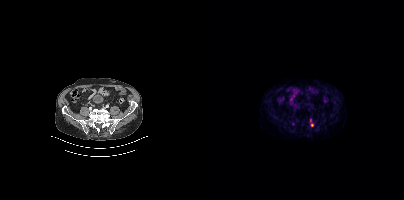
Coordinates are pixels of the whole 404×200 image, on the PET (right) panel. Small PSMA-avid focus (2 to 4 PET voxels across) near (center x, center y): (311, 125).